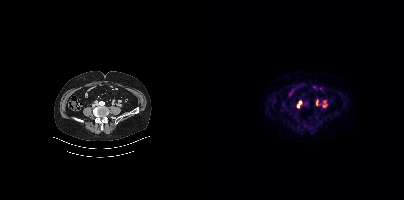
Coordinates are pixels of the whole 404×200 image, on the PET (right) panel. Small PSMA-avid foci (2 to 4 PET voxels across) near (center x, center y): (300, 102); (298, 106).